Technique: Two-panel axial: CT | PSMA PET, 68Ga-PSMA tracer. acquired on GE Discovery 690.
Note: Head region blanked for anonymization (face removed).
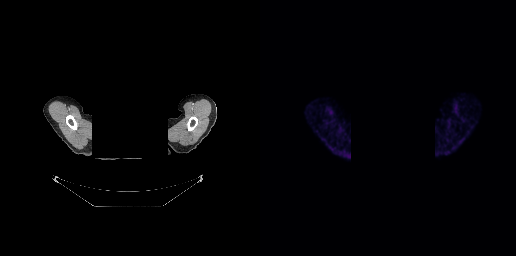
Findings: No tumor lesions annotated on this slice.